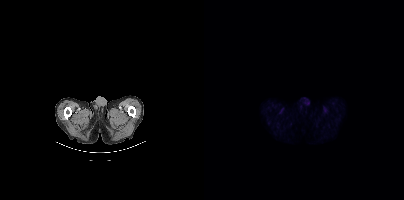
Paired axial CT (left) and PSMA PET (right), [18F]PSMA-1007 tracer. Slice 24 of 435. No tumor lesions annotated on this slice.